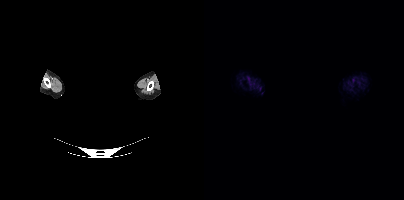
No tumor lesions annotated on this slice. De-identified by setting a box covering the face to black before release. Two-panel axial: CT | PSMA PET, [18F]PSMA-1007 tracer. PET matrix 200×200, 4.1 mm in-plane voxel size.